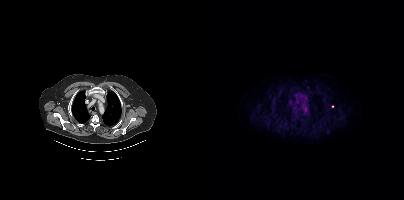
modality: PSMA PET/CT | tracer: [18F]PSMA-1007 | view: axial | PET matrix: 200×200
Coordinates are pixels of the whole 404×200 image, on the PET (right) panel. Small PSMA-avid focus (2 to 4 PET voxels across) near (center x, center y): (332, 106).